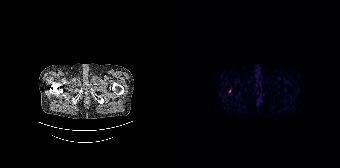
Findings: Coordinates are pixels of the whole 340×168 image, on the PET (right) panel. Small PSMA-avid focus (2 to 4 PET voxels across) near (center x, center y): (229, 91).
- Paired axial CT (left) and PSMA PET (right), [18F]PSMA-1007 tracer
- acquired on Siemens Biograph 64-4R TruePoint
- slice position z = -1302 mm
- PET matrix 168×168, 4.1 mm in-plane voxel size